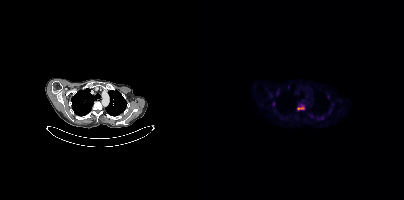
Paired axial CT (left) and PSMA PET (right), [18F]PSMA-1007 tracer. PET matrix 200×200, 4.1 mm in-plane voxel size.
Coordinates are pixels of the whole 404×200 image, on the PET (right) panel. PSMA-avid tumor lesion bounding boxes:
| # | x0 | y0 | x1 | y1 |
|---|---|---|---|---|
| 1 | 297 | 104 | 304 | 110 |
Small PSMA-avid foci (2 to 4 PET voxels across) near (center x, center y): (328, 96); (321, 118).